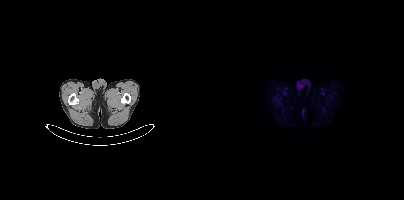
This slice has no annotated PSMA-avid lesion.